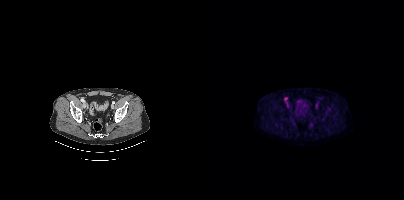
Paired axial CT (left) and PSMA PET (right), [18F]PSMA-1007 tracer. Slice position z = -1435 mm. PET matrix 200×200, 4.1 mm in-plane voxel size. Coordinates are pixels of the whole 404×200 image, on the PET (right) panel. Small PSMA-avid focus (2 to 4 PET voxels across) near (center x, center y): (284, 98).